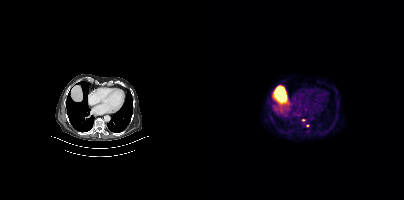
Findings: Coordinates are pixels of the whole 404×200 image, on the PET (right) panel. Small PSMA-avid foci (2 to 4 PET voxels across) near (center x, center y): (303, 119); (307, 125).
- Paired axial CT (left) and PSMA PET (right), [18F]PSMA-1007 tracer